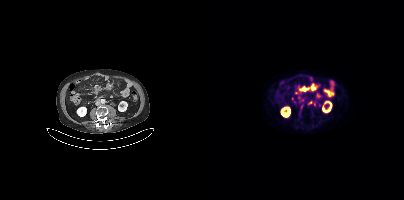
Findings: Coordinates are pixels of the whole 404×200 image, on the PET (right) panel. (showing 5 of 8 foci) PSMA-avid tumor lesion bounding boxes (x0, y0)-(x1, y1): (311, 85)-(316, 90); (299, 105)-(303, 114); (303, 88)-(309, 90). Small PSMA-avid foci (2 to 4 PET voxels across) near (center x, center y): (296, 93); (310, 102).
Technique: Two-panel axial: CT | PSMA PET, [18F]PSMA-1007 tracer. acquired on Siemens Biograph mCT Flow 20. PET matrix 200×200, 4.1 mm in-plane voxel size.